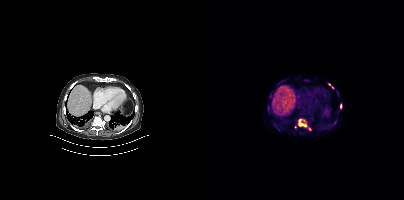
Findings: Coordinates are pixels of the whole 404×200 image, on the PET (right) panel. PSMA-avid tumor lesion bounding boxes (x1, y1, x2, y2): x1=298 y1=118 x2=311 y2=130 / x1=340 y1=104 x2=341 y2=108. Small PSMA-avid foci (2 to 4 PET voxels across) near (center x, center y): (329, 84) / (295, 127) / (332, 87).
- Paired axial CT (left) and PSMA PET (right), [18F]PSMA-1007 tracer
- slice 286 of 444